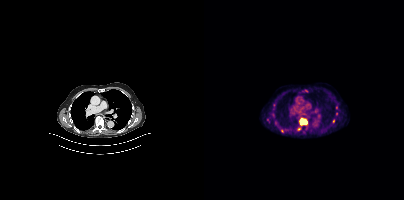
Coordinates are pixels of the whole 404×200 image, on the PET (right) panel. (showing 4 of 6 foci) PSMA-avid tumor lesion bounding box (x0,y0,x1,y1): [299,118,307,125]. Small PSMA-avid foci (2 to 4 PET voxels across) near (center x, center y): (299, 129); (336, 113); (267, 119).